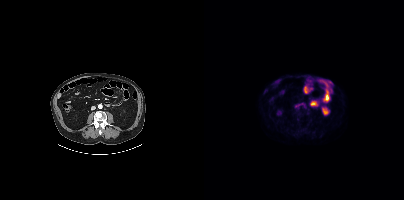
Negative for PSMA-avid disease on this slice.
modality: PSMA PET/CT | tracer: 18F-PSMA | view: axial